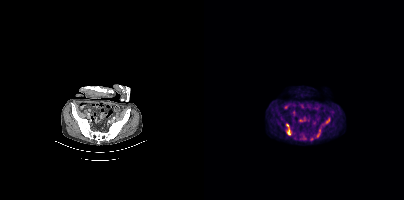
Coordinates are pixels of the whole 404×200 image, on the PET (right) panel. PSMA-avid tumor lesion bounding boxes (x1, y1, x2, y2): x1=286 y1=124 x2=291 y2=135 | x1=325 y1=117 x2=330 y2=124 | x1=316 y1=129 x2=320 y2=137 | x1=303 y1=136 x2=307 y2=140 | x1=299 y1=135 x2=301 y2=140 | x1=294 y1=135 x2=297 y2=139. Small PSMA-avid focus (2 to 4 PET voxels across) near (center x, center y): (311, 139).